Paired axial CT (left) and PSMA PET (right), [18F]PSMA-1007 tracer. Acquired on Siemens Biograph mCT Flow 20.
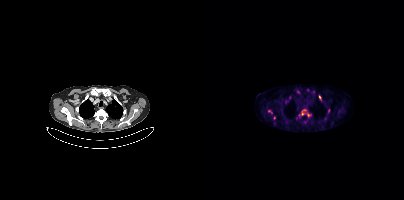
Coordinates are pixels of the whole 404×200 image, on the PET (right) panel. (showing 3 of 4 foci) PSMA-avid tumor lesion bounding boxes (x1, y1, x2, y2): x1=302 y1=110 x2=305 y2=115 | x1=319 y1=95 x2=320 y2=99. Small PSMA-avid focus (2 to 4 PET voxels across) near (center x, center y): (308, 115).